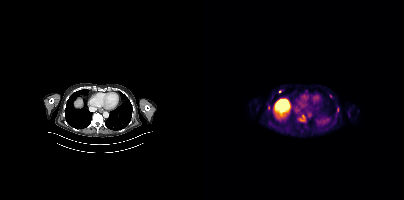
Technique: Left: CT. Right: PSMA PET, same axial level, 18F-PSMA tracer. slice 233 of 421. PET matrix 200×200, 4.1 mm in-plane voxel size.
Findings: Coordinates are pixels of the whole 404×200 image, on the PET (right) panel. Small PSMA-avid focus (2 to 4 PET voxels across) near (center x, center y): (280, 91).